Left: CT. Right: PSMA PET, same axial level, 68Ga-PSMA tracer. Acquired on Siemens Biograph 64-4R TruePoint. PET matrix 168×168, 4.1 mm in-plane voxel size.
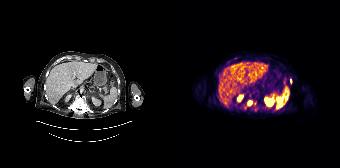
Coordinates are pixels of the whole 340×168 image, on the PET (right) panel. (showing 1 of 2 foci) Small PSMA-avid focus (2 to 4 PET voxels across) near (center x, center y): (250, 102).